- Left: CT. Right: PSMA PET, same axial level, 18F tracer
- acquired on Siemens Biograph mCT Flow 20
- slice 132 of 442
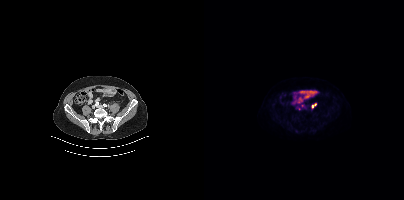
Findings: Coordinates are pixels of the whole 404×200 image, on the PET (right) panel. PSMA-avid tumor lesion bounding box (x0, y0)-(x1, y1): (311, 103)-(316, 108).